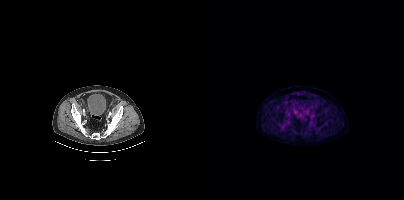
{"modality":"PSMA PET/CT","view":"axial","tracer":"[18F]PSMA-1007","image_size":[404,200],"boxes_on":"pet_panel","coord_format":"x0,y0,x1,y1","psma_avid_lesions":false}